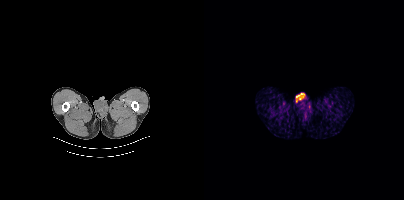
Left: CT. Right: PSMA PET, same axial level, 18F tracer. Acquired on Siemens Biograph mCT Flow 20. Negative for PSMA-avid disease on this slice.